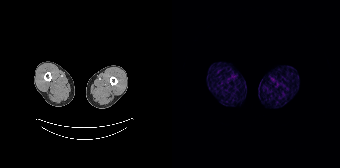
No PSMA-avid tumor lesions on this slice. Paired axial CT (left) and PSMA PET (right), [68Ga]Ga-PSMA-11 tracer. Slice position z = -873 mm.